Left: CT. Right: PSMA PET, same axial level, 18F-PSMA tracer. Slice position z = -676 mm. PET matrix 200×200, 4.1 mm in-plane voxel size.
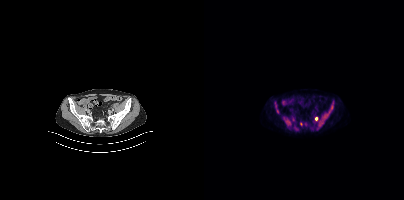
Coordinates are pixels of the whole 404×200 image, on the PET (right) panel. (showing 4 of 6 foci) PSMA-avid tumor lesion bounding boxes (x0, y0)-(x1, y1): (319, 105)-(333, 126) / (283, 117)-(291, 126) / (315, 117)-(318, 121) / (276, 108)-(278, 113).